modality: PSMA PET/CT | tracer: [68Ga]Ga-PSMA-11 | view: axial | deidentification: facial region redacted
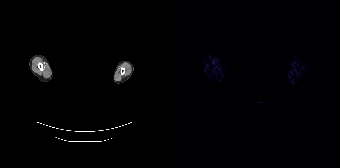
No PSMA-avid tumor lesions on this slice.